Paired axial CT (left) and PSMA PET (right), [18F]PSMA-1007 tracer. PET matrix 200×200, 4.1 mm in-plane voxel size.
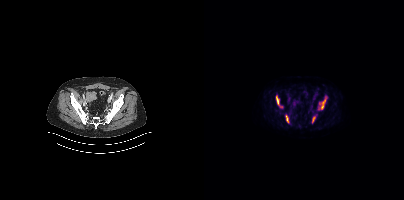
Coordinates are pixels of the whole 404×200 image, on the PET (right) panel. PSMA-avid tumor lesion bounding boxes:
| # | x0 | y0 | x1 | y1 |
|---|---|---|---|---|
| 1 | 319 | 97 | 326 | 109 |
| 2 | 276 | 95 | 279 | 103 |
| 3 | 286 | 115 | 288 | 122 |
| 4 | 312 | 117 | 315 | 121 |